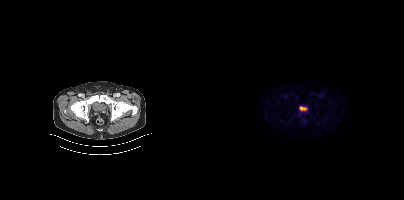
Two-panel axial: CT | PSMA PET, 18F tracer. Slice position z = -1620 mm. Coordinates are pixels of the whole 404×200 image, on the PET (right) panel. (showing 1 of 2 foci) Small PSMA-avid focus (2 to 4 PET voxels across) near (center x, center y): (299, 115).